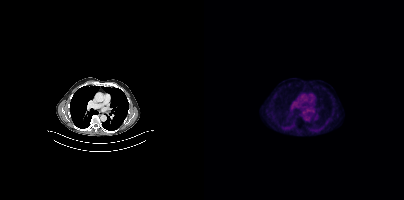
Findings: Only PSMA-avid lesion pieces thinner than 2 PET voxels on this slice (not listed).
- Left: CT. Right: PSMA PET, same axial level, 18F tracer
- PET matrix 200×200, 4.1 mm in-plane voxel size